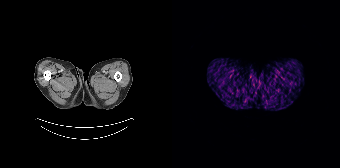
{"modality":"PSMA PET/CT","view":"axial","tracer":"68Ga-PSMA","image_size":[340,168],"boxes_on":"pet_panel","coord_format":"x0,y0,x1,y1","psma_avid_lesions":false}